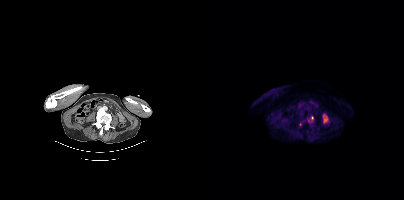
Coordinates are pixels of the whole 404×200 image, on the PET (right) panel. PSMA-avid tumor lesion bounding box (x1, y1, x2, y2): x1=308 y1=116 x2=313 y2=120. Small PSMA-avid focus (2 to 4 PET voxels across) near (center x, center y): (300, 124).